modality: PSMA PET/CT | tracer: 18F | view: axial
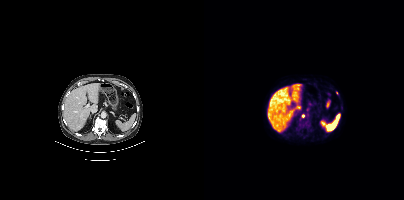
Coordinates are pixels of the whole 404×200 image, on the PET (right) panel. Small PSMA-avid focus (2 to 4 PET voxels across) near (center x, center y): (303, 115).